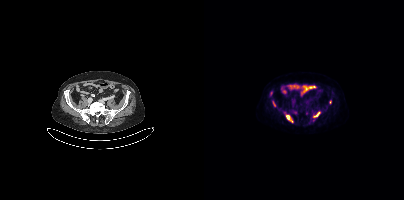
Coordinates are pixels of the whole 404×200 image, on the PET (right) panel. PSMA-avid tumor lesion bounding boxes (x0, y0)-(x1, y1): (286, 115)-(293, 122) / (314, 112)-(319, 116) / (273, 102)-(275, 106). Small PSMA-avid foci (2 to 4 PET voxels across) near (center x, center y): (271, 93) / (330, 102).